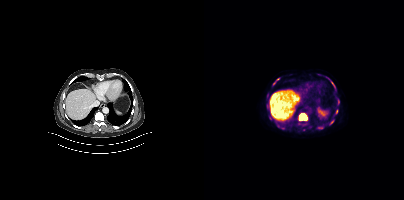
Technique: Paired axial CT (left) and PSMA PET (right), [18F]PSMA-1007 tracer. acquired on Siemens Biograph mCT Flow 20.
Findings: Coordinates are pixels of the whole 404×200 image, on the PET (right) panel. (showing 5 of 9 foci) PSMA-avid tumor lesion bounding boxes (x0,y0,x1,y1): [299,113,307,120]; [331,81,333,85]. Small PSMA-avid foci (2 to 4 PET voxels across) near (center x, center y): (274, 83); (336, 111); (278, 79).